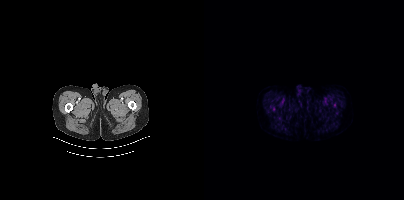
No PSMA-avid tumor lesions on this slice.